- any black rectangle over the head is a privacy mask, not anatomy
- Two-panel axial: CT | PSMA PET, 18F-PSMA tracer
- acquired on Siemens Biograph mCT Flow 20
- slice position z = -793 mm
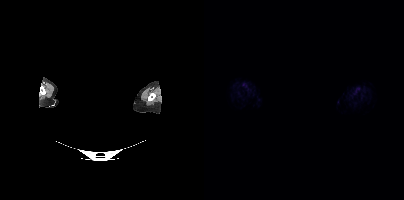
Findings: No tumor lesions annotated on this slice.